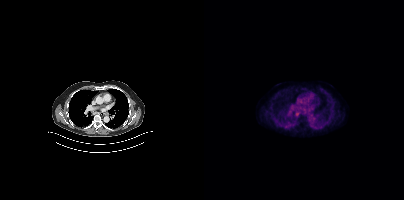
Coordinates are pixels of the whole 404×200 image, on the PET (right) panel. Small PSMA-avid focus (2 to 4 PET voxels across) near (center x, center y): (293, 125).